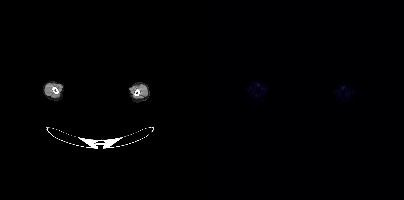
This slice has no annotated PSMA-avid lesion. A rectangle over the head was blacked out to remove identifiable facial features. Paired axial CT (left) and PSMA PET (right), [18F]PSMA-1007 tracer. Slice position z = -166 mm. PET matrix 200×200, 4.1 mm in-plane voxel size.